modality: PSMA PET/CT | tracer: 18F | view: axial
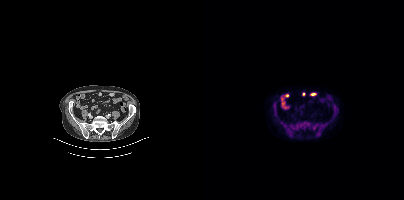
Coordinates are pixels of the whole 404×200 image, on the PET (right) panel. PSMA-avid tumor lesion bounding boxes (x1, y1, x2, y2): x1=333 y1=104 x2=337 y2=113; x1=274 y1=107 x2=275 y2=113.